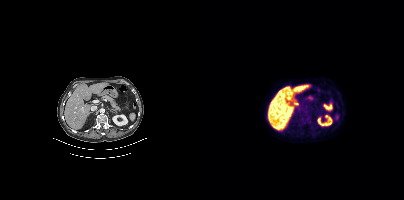
{"image_size":[404,200],"boxes_on":"pet_panel","coord_format":"x0,y0,x1,y1","psma_avid_lesions":false,"modality":"PSMA PET/CT","view":"axial","tracer":"18F-PSMA"}